Left: CT. Right: PSMA PET, same axial level, [18F]PSMA-1007 tracer.
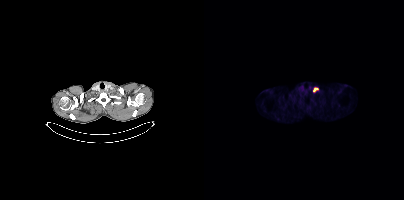
Coordinates are pixels of the whole 404×200 image, on the PET (right) panel. PSMA-avid tumor lesion bounding box (x1, y1, x2, y2): x1=314 y1=88 x2=318 y2=91.